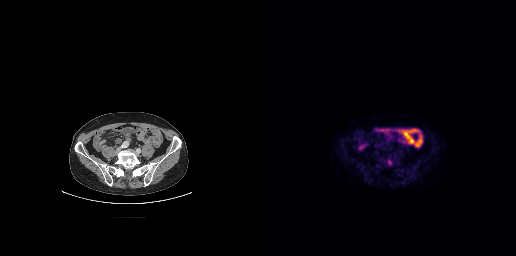
Technique: Paired axial CT (left) and PSMA PET (right), 18F tracer. slice position z = -537 mm. PET matrix 256×256, 2.7 mm in-plane voxel size.
Findings: Coordinates are pixels of the whole 516×256 image, on the PET (right) panel. PSMA-avid tumor lesion bounding box (x0, y0)-(x1, y1): (385, 157)-(393, 166).